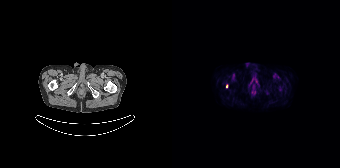
Coordinates are pixels of the whole 340×168 image, on the PET (right) panel. Small PSMA-avid focus (2 to 4 PET voxels across) near (center x, center y): (227, 85). Paired axial CT (left) and PSMA PET (right), 18F tracer. Acquired on Siemens Biograph 64-4R TruePoint. PET matrix 168×168, 4.1 mm in-plane voxel size.